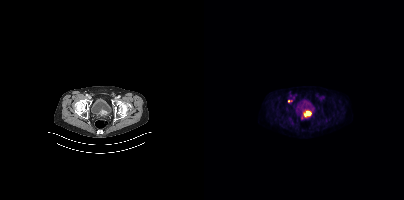
Coordinates are pixels of the whole 404×200 image, on the PET (right) panel. (showing 2 of 4 foci) PSMA-avid tumor lesion bounding box (x0,y0,x1,y1): [303,111,310,117]. Small PSMA-avid focus (2 to 4 PET voxels across) near (center x, center y): (288, 101).
modality: PSMA PET/CT | tracer: 18F | view: axial